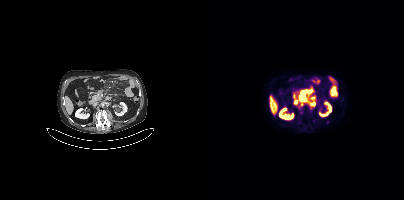
modality: PSMA PET/CT | tracer: 18F-PSMA | view: axial | PET matrix: 200×200
Coordinates are pixels of the whole 404×200 image, on the PET (right) panel. (showing 3 of 4 foci) PSMA-avid tumor lesion bounding boxes (x0,y0,x1,y1): [299,89,312,100] [311,102,315,105]. Small PSMA-avid focus (2 to 4 PET voxels across) near (center x, center y): (314, 97).